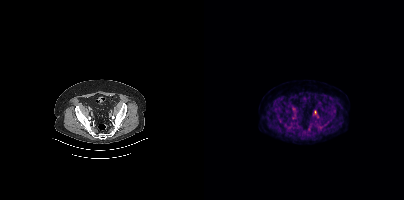
Left: CT. Right: PSMA PET, same axial level, 18F-PSMA tracer. Acquired on Siemens Biograph mCT Flow 20. Slice position z = -1388 mm. PET matrix 200×200, 4.1 mm in-plane voxel size. Coordinates are pixels of the whole 404×200 image, on the PET (right) panel. Small PSMA-avid focus (2 to 4 PET voxels across) near (center x, center y): (315, 112).